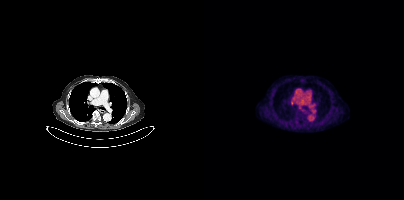
Findings: Coordinates are pixels of the whole 404×200 image, on the PET (right) panel. Small PSMA-avid foci (2 to 4 PET voxels across) near (center x, center y): (299, 108) / (292, 103).
Technique: Left: CT. Right: PSMA PET, same axial level, [18F]PSMA-1007 tracer.